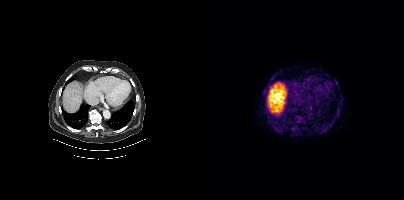
Coordinates are pixels of the whole 404×200 image, on the PET (right) panel. Small PSMA-avid focus (2 to 4 PET voxels across) near (center x, center y): (336, 82). Paired axial CT (left) and PSMA PET (right), [18F]PSMA-1007 tracer. Acquired on Siemens Biograph mCT Flow 20. Slice 282 of 454.